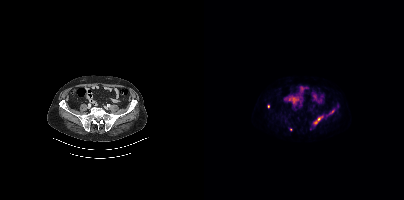
- Left: CT. Right: PSMA PET, same axial level, 18F-PSMA tracer
- acquired on Siemens Biograph mCT Flow 20
Findings: Coordinates are pixels of the whole 404×200 image, on the PET (right) panel. (showing 4 of 6 foci) PSMA-avid tumor lesion bounding boxes (x0, y0)-(x1, y1): (314, 115)-(323, 123) | (329, 111)-(333, 114). Small PSMA-avid foci (2 to 4 PET voxels across) near (center x, center y): (268, 106) | (290, 129).